modality: PSMA PET/CT | tracer: 18F | view: axial
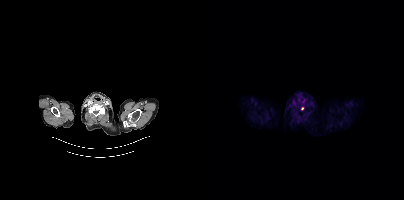
Coordinates are pixels of the whole 404×200 image, on the PET (right) panel. Small PSMA-avid focus (2 to 4 PET voxels across) near (center x, center y): (302, 108).